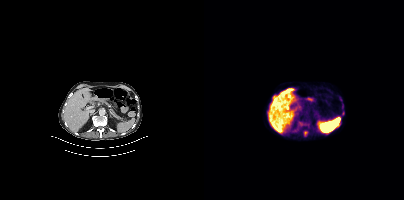
Coordinates are pixels of the whole 404×200 image, on the PET (right) panel. Small PSMA-avid focus (2 to 4 PET voxels across) near (center x, center y): (305, 133). Paired axial CT (left) and PSMA PET (right), 18F tracer. Slice position z = -552 mm.